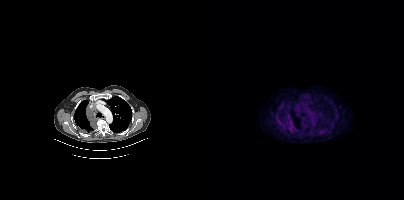
Findings: Coordinates are pixels of the whole 404×200 image, on the PET (right) panel. PSMA-avid tumor lesion bounding box (x0, y0)-(x1, y1): (288, 121)-(295, 130). Small PSMA-avid focus (2 to 4 PET voxels across) near (center x, center y): (299, 110).
- Paired axial CT (left) and PSMA PET (right), [18F]PSMA-1007 tracer
- acquired on Siemens Biograph mCT Flow 20
- PET matrix 200×200, 4.1 mm in-plane voxel size